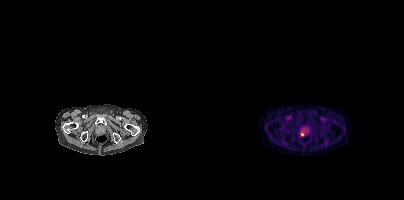
Two-panel axial: CT | PSMA PET, [18F]PSMA-1007 tracer. Coordinates are pixels of the whole 404×200 image, on the PET (right) panel. PSMA-avid tumor lesion bounding box (x0, y0)-(x1, y1): (300, 132)-(303, 136).